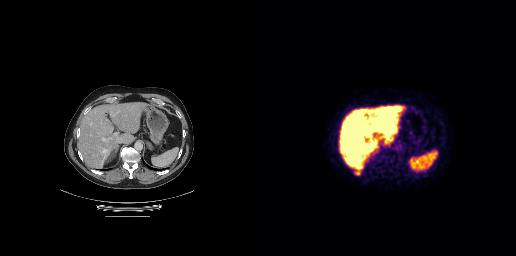
{"image_size":[516,256],"boxes_on":"pet_panel","coord_format":"x0,y0,x1,y1","lesion_bboxes":[[354,170,360,175]],"modality":"PSMA PET/CT","view":"axial","tracer":"18F-PSMA"}